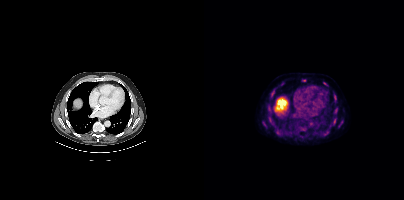
- Left: CT. Right: PSMA PET, same axial level, [18F]PSMA-1007 tracer
Findings: Coordinates are pixels of the whole 404×200 image, on the PET (right) panel. PSMA-avid tumor lesion bounding box (x0,y0,x1,y1): [302,79,306,81]. Small PSMA-avid foci (2 to 4 PET voxels across) near (center x, center y): (271, 96) (341, 122) (334, 123) (265, 125) (328, 132) (327, 85) (335, 96).